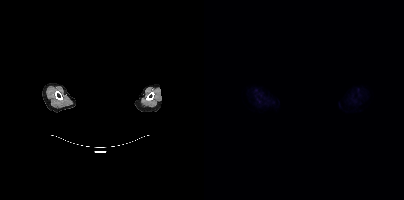
No PSMA-avid tumor lesions on this slice.
De-identified by setting a box covering the face to black before release.